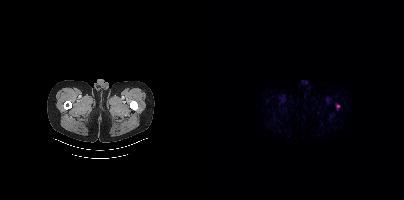
Coordinates are pixels of the whole 404×200 image, on the PET (right) panel. PSMA-avid tumor lesion bounding boxes:
| # | x0 | y0 | x1 | y1 |
|---|---|---|---|---|
| 1 | 336 | 104 | 339 | 109 |
Left: CT. Right: PSMA PET, same axial level, 18F-PSMA tracer. Acquired on Siemens Biograph mCT Flow 20. PET matrix 200×200, 4.1 mm in-plane voxel size.